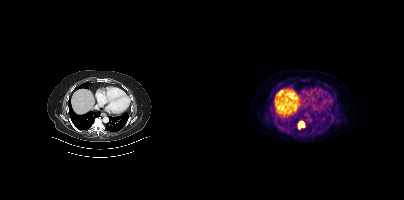
Coordinates are pixels of the whole 404×200 image, on the PET (right) panel. PSMA-avid tumor lesion bounding box (x0, y0)-(x1, y1): (298, 121)-(304, 128).
modality: PSMA PET/CT | tracer: [18F]PSMA-1007 | view: axial | PET matrix: 200×200